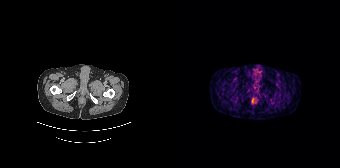
No PSMA-avid tumor lesions on this slice.